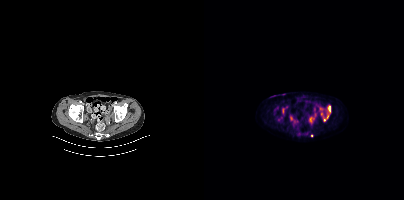
Findings: Coordinates are pixels of the whole 404×200 image, on the PET (right) panel. (showing 5 of 8 foci) PSMA-avid tumor lesion bounding boxes (x0, y0)-(x1, y1): (328, 105)-(330, 112); (282, 108)-(284, 113). Small PSMA-avid foci (2 to 4 PET voxels across) near (center x, center y): (327, 116); (324, 120); (311, 135).
- Two-panel axial: CT | PSMA PET, 18F-PSMA tracer
- PET matrix 200×200, 4.1 mm in-plane voxel size